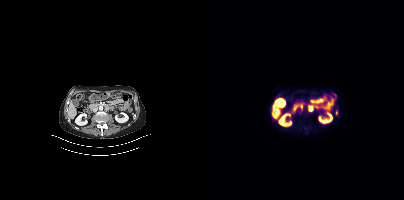
{"modality":"PSMA PET/CT","view":"axial","tracer":"[18F]PSMA-1007","image_size":[404,200],"boxes_on":"pet_panel","coord_format":"x0,y0,x1,y1","lesion_bboxes":[],"small_foci_centers":[[310,108],[301,109]]}